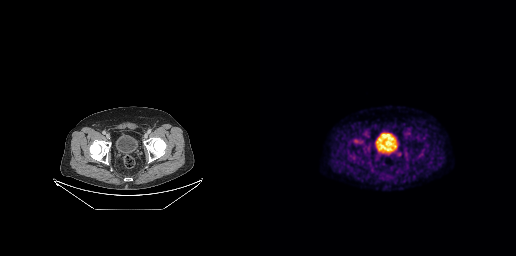
Negative for PSMA-avid disease on this slice.